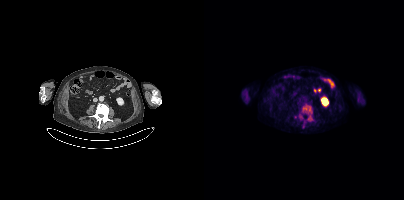
Coordinates are pixels of the whole 404×200 image, on the PET (right) panel. PSMA-avid tumor lesion bounding boxes (partial; 1 more focus not listed):
| # | x0 | y0 | x1 | y1 |
|---|---|---|---|---|
| 1 | 302 | 104 | 312 | 113 |
| 2 | 308 | 115 | 312 | 120 |
Small PSMA-avid focus (2 to 4 PET voxels across) near (center x, center y): (300, 116).
Left: CT. Right: PSMA PET, same axial level, 18F tracer. Acquired on Siemens Biograph mCT Flow 20. Slice position z = -74 mm.